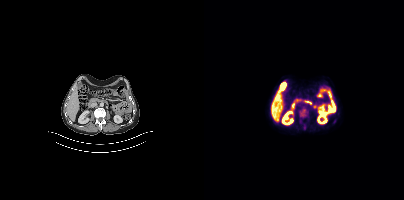
Coordinates are pixels of the whole 404×200 image, on the PET (right) panel. PSMA-avid tumor lesion bounding boxes:
| # | x0 | y0 | x1 | y1 |
|---|---|---|---|---|
| 1 | 301 | 110 | 305 | 115 |
Left: CT. Right: PSMA PET, same axial level, 18F-PSMA tracer. Acquired on Siemens Biograph mCT Flow 20.